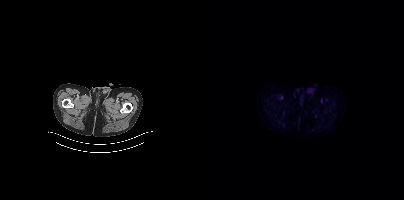
Findings: No tumor lesions annotated on this slice.
Technique: Two-panel axial: CT | PSMA PET, 18F-PSMA tracer.